Left: CT. Right: PSMA PET, same axial level, 68Ga tracer. PET matrix 256×256, 2.7 mm in-plane voxel size.
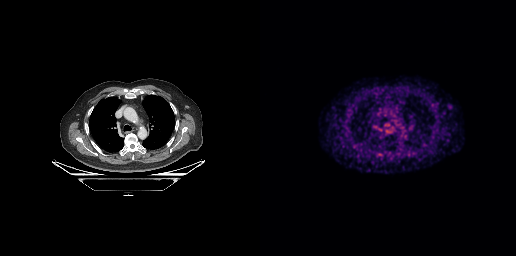
Coordinates are pixels of the whole 516×256 image, on the PET (right) panel. Small PSMA-avid focus (2 to 4 PET voxels across) near (center x, center y): (380, 154).